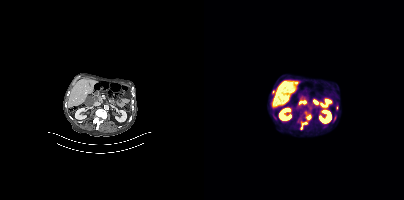
modality: PSMA PET/CT | tracer: 18F | view: axial
Coordinates are pixels of the whole 404×200 image, on the PET (right) panel. (showing 3 of 4 foci) PSMA-avid tumor lesion bounding box (x1, y1, x2, y2): x1=297 y1=119 x2=307 y2=130. Small PSMA-avid foci (2 to 4 PET voxels across) near (center x, center y): (273, 92) | (334, 117).